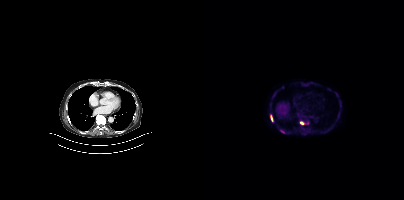
Findings: Coordinates are pixels of the whole 404×200 image, on the PET (right) panel. (showing 4 of 5 foci) PSMA-avid tumor lesion bounding boxes (x1, y1, x2, y2): x1=271 y1=115 x2=272 y2=121 | x1=280 y1=130 x2=284 y2=133. Small PSMA-avid foci (2 to 4 PET voxels across) near (center x, center y): (301, 122) | (306, 123).
- Left: CT. Right: PSMA PET, same axial level, 18F tracer
- acquired on Siemens Biograph mCT Flow 20
- PET matrix 200×200, 4.1 mm in-plane voxel size